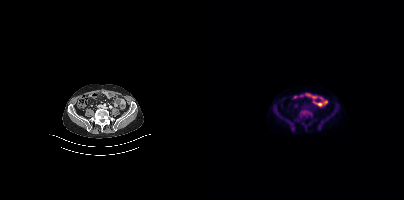
Negative for PSMA-avid disease on this slice.
modality: PSMA PET/CT | tracer: [18F]PSMA-1007 | view: axial | PET matrix: 200×200